- Left: CT. Right: PSMA PET, same axial level, 18F-PSMA tracer
- PET matrix 256×256, 2.7 mm in-plane voxel size
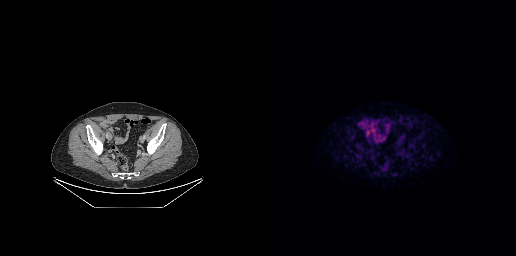
Findings: Coordinates are pixels of the whole 516×256 image, on the PET (right) panel. Small PSMA-avid focus (2 to 4 PET voxels across) near (center x, center y): (368, 132).